modality: PSMA PET/CT | tracer: 18F-PSMA | view: axial | PET matrix: 256×256
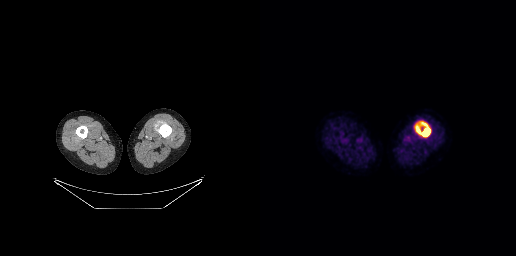
Coordinates are pixels of the whole 516×256 image, on the PET (right) panel. PSMA-avid tumor lesion bounding box (x0, y0)-(x1, y1): (415, 121)-(430, 137).